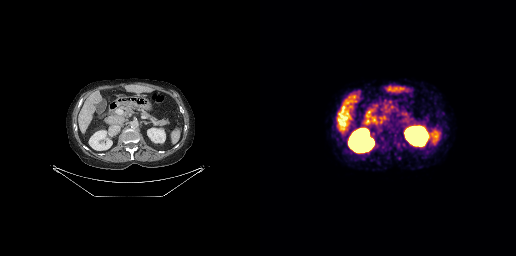
Negative for PSMA-avid disease on this slice. Two-panel axial: CT | PSMA PET, [68Ga]Ga-PSMA-11 tracer. Slice 165 of 299. PET matrix 256×256, 2.7 mm in-plane voxel size.